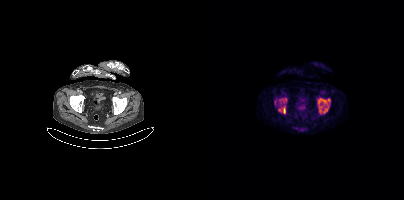
Findings: Coordinates are pixels of the whole 404×200 image, on the PET (right) panel. PSMA-avid tumor lesion bounding boxes (x1, y1, x2, y2): x1=279 y1=97 x2=287 y2=105; x1=318 y1=98 x2=329 y2=104; x1=283 y1=107 x2=285 y2=113; x1=319 y1=106 x2=322 y2=112; x1=323 y1=106 x2=328 y2=112; x1=275 y1=100 x2=276 y2=105. Small PSMA-avid focus (2 to 4 PET voxels across) near (center x, center y): (279, 110).
Technique: Paired axial CT (left) and PSMA PET (right), [18F]PSMA-1007 tracer. PET matrix 200×200, 4.1 mm in-plane voxel size.